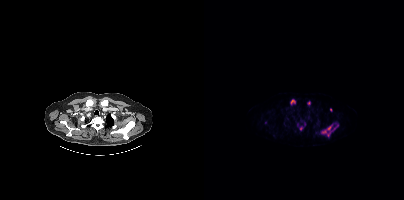
modality: PSMA PET/CT | tracer: 18F-PSMA | view: axial | PET matrix: 200×200
Coordinates are pixels of the whole 404×200 image, on the PET (right) panel. (showing 5 of 6 foci) PSMA-avid tumor lesion bounding boxes (x0, y0)-(x1, y1): (321, 124)-(338, 135) / (290, 99)-(295, 104) / (307, 101)-(310, 105). Small PSMA-avid foci (2 to 4 PET voxels across) near (center x, center y): (301, 128) / (330, 109).